modality: PSMA PET/CT | tracer: [68Ga]Ga-PSMA-11 | view: axial
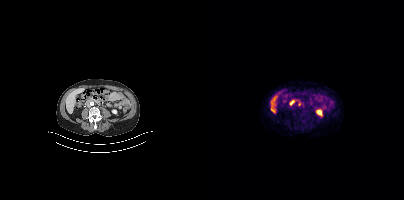
Coordinates are pixels of the whole 404×200 image, on the PET (right) panel. (showing 1 of 2 foci) PSMA-avid tumor lesion bounding box (x0, y0)-(x1, y1): (289, 100)-(294, 105).